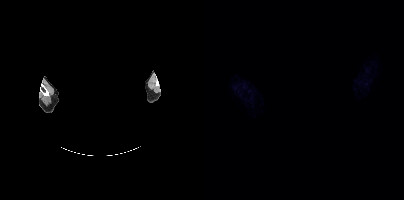
{"image_size":[404,200],"boxes_on":"pet_panel","coord_format":"x0,y0,x1,y1","psma_avid_lesions":false,"modality":"PSMA PET/CT","view":"axial","tracer":"18F-PSMA","de-identification":"head region blacked out before release"}